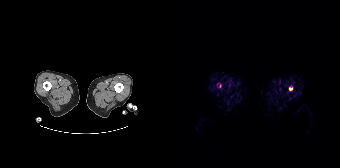
Paired axial CT (left) and PSMA PET (right), 18F-PSMA tracer. Slice 6 of 165. This slice has no annotated PSMA-avid lesion.